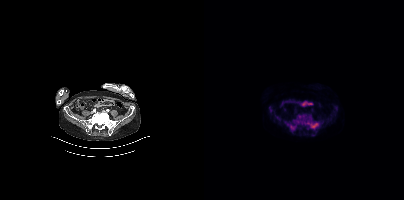
{"modality":"PSMA PET/CT","view":"axial","tracer":"18F-PSMA","image_size":[404,200],"boxes_on":"pet_panel","coord_format":"x0,y0,x1,y1","partial":true,"lesion_bboxes":[[309,122,319,129],[291,121,297,128],[298,115,303,119]]}